Paired axial CT (left) and PSMA PET (right), [18F]PSMA-1007 tracer. Slice 90 of 263.
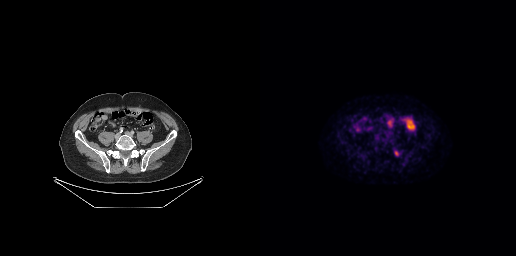
Coordinates are pixels of the whole 516×256 image, on the PET (right) panel. PSMA-avid tumor lesion bounding boxes:
| # | x0 | y0 | x1 | y1 |
|---|---|---|---|---|
| 1 | 395 | 151 | 398 | 155 |